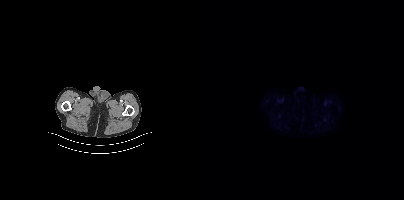
{"modality":"PSMA PET/CT","view":"axial","tracer":"18F-PSMA","image_size":[404,200],"boxes_on":"pet_panel","coord_format":"x0,y0,x1,y1","psma_avid_lesions":false}